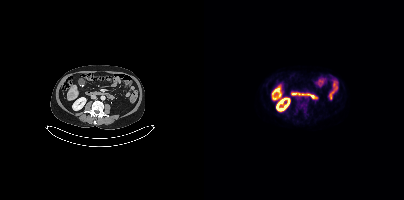
- Paired axial CT (left) and PSMA PET (right), 18F-PSMA tracer
- slice 173 of 431
- PET matrix 200×200, 4.1 mm in-plane voxel size
Findings: This slice has no annotated PSMA-avid lesion.